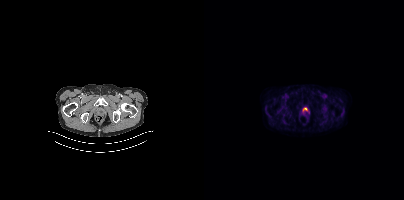
Coordinates are pixels of the whole 404×200 image, on the PET (right) panel. PSMA-avid tumor lesion bounding boxes:
| # | x0 | y0 | x1 | y1 |
|---|---|---|---|---|
| 1 | 303 | 107 | 309 | 112 |
Left: CT. Right: PSMA PET, same axial level, [18F]PSMA-1007 tracer. PET matrix 200×200, 4.1 mm in-plane voxel size.